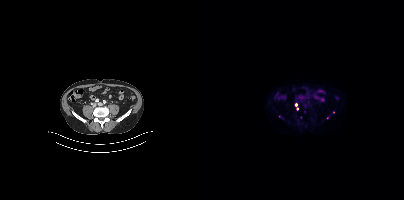
- Left: CT. Right: PSMA PET, same axial level, 18F-PSMA tracer
- PET matrix 200×200, 4.1 mm in-plane voxel size
Findings: Coordinates are pixels of the whole 404×200 image, on the PET (right) panel. (showing 1 of 2 foci) Small PSMA-avid focus (2 to 4 PET voxels across) near (center x, center y): (295, 104).